Paired axial CT (left) and PSMA PET (right), 18F tracer.
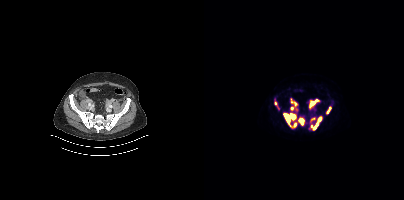
Coordinates are pixels of the whole 404×200 image, on the PET (right) panel. PSMA-avid tumor lesion bounding boxes (x0,y0,x1,y1): [283,113,296,127], [311,116,322,130], [309,99,319,108], [298,117,304,125], [291,98,297,106], [326,106,331,113], [311,118,315,120]. Small PSMA-avid foci (2 to 4 PET voxels across) near (center x, center y): (291, 108), (275, 103).